Two-panel axial: CT | PSMA PET, 68Ga-PSMA tracer. PET matrix 256×256, 2.7 mm in-plane voxel size.
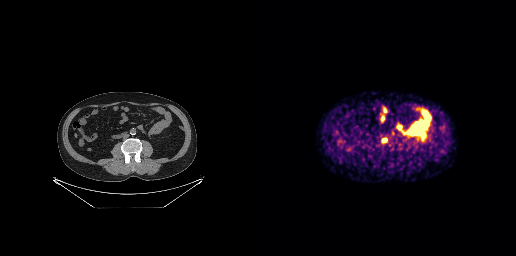
Coordinates are pixels of the whole 516×256 image, on the PET (right) panel. PSMA-avid tumor lesion bounding box (x1, y1, x2, y2): x1=382 y1=138 x2=386 y2=142.